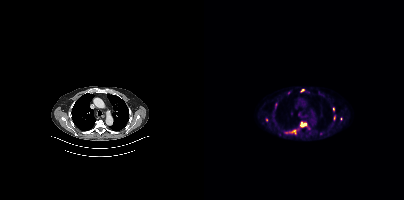
modality: PSMA PET/CT | tracer: [18F]PSMA-1007 | view: axial
Coordinates are pixels of the whole 404×200 image, on the PET (right) panel. (showing 6 of 7 foci) PSMA-avid tumor lesion bounding boxes (x0, y0)-(x1, y1): (301, 123)-(306, 126) | (286, 131)-(291, 133). Small PSMA-avid foci (2 to 4 PET voxels across) near (center x, center y): (302, 90) | (333, 109) | (334, 118) | (266, 119).